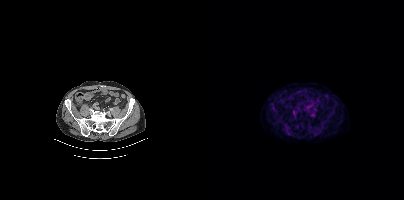
{"modality":"PSMA PET/CT","view":"axial","tracer":"18F","image_size":[404,200],"boxes_on":"pet_panel","coord_format":"x0,y0,x1,y1","psma_avid_lesions":false}